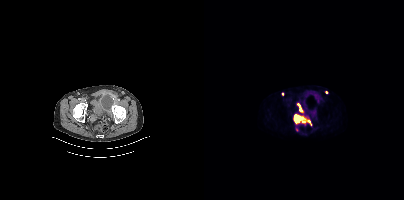
Coordinates are pixels of the whole 404×200 image, on the PET (right) panel. PSMA-avid tumor lesion bounding boxes (x0,y0,x1,y1): [293,114,305,123], [297,103,302,112], [307,120,310,124]. Small PSMA-avid foci (2 to 4 PET voxels across) near (center x, center y): (326, 92), (282, 93).
modality: PSMA PET/CT | tracer: 18F-PSMA | view: axial | PET matrix: 200×200